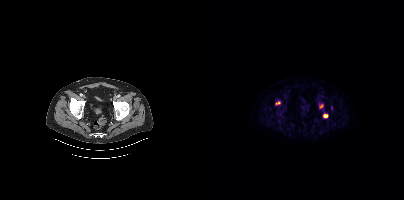
- Paired axial CT (left) and PSMA PET (right), 18F tracer
- acquired on Siemens Biograph mCT Flow 20
- PET matrix 200×200, 4.1 mm in-plane voxel size
Findings: Coordinates are pixels of the whole 404×200 image, on the PET (right) panel. PSMA-avid tumor lesion bounding boxes (x1, y1, x2, y2): x1=323 y1=113 x2=328 y2=118; x1=275 y1=101 x2=280 y2=104; x1=319 y1=104 x2=323 y2=108.